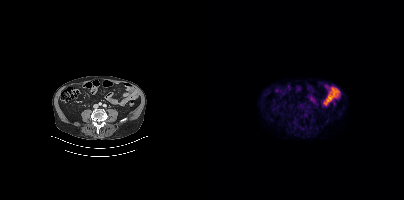
No tumor lesions annotated on this slice. Two-panel axial: CT | PSMA PET, 18F tracer. PET matrix 200×200, 4.1 mm in-plane voxel size.